Two-panel axial: CT | PSMA PET, 68Ga tracer. Acquired on Siemens Biograph mCT Flow 20.
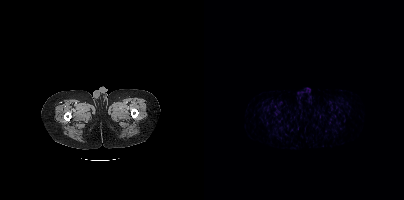
This slice has no annotated PSMA-avid lesion.